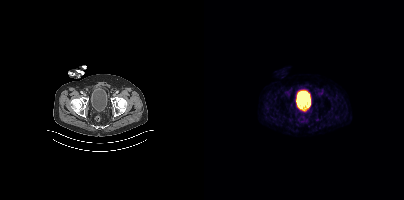
Two-panel axial: CT | PSMA PET, 68Ga tracer. Acquired on Siemens Biograph mCT Flow 20. Slice 84 of 429. This slice has no annotated PSMA-avid lesion.